Two-panel axial: CT | PSMA PET, 68Ga-PSMA tracer. Slice 115 of 195.
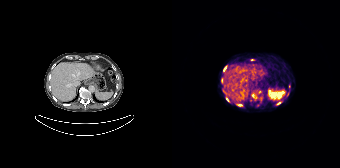
Coordinates are pixels of the whole 340×168 image, on the PET (right) panel. PSMA-avid tumor lesion bounding boxes (partial; 1 more focus not listed):
| # | x0 | y0 | x1 | y1 |
|---|---|---|---|---|
| 1 | 238 | 104 | 242 | 105 |
Small PSMA-avid foci (2 to 4 PET voxels across) near (center x, center y): (225, 68); (227, 99); (252, 59); (288, 93); (279, 103); (221, 81).